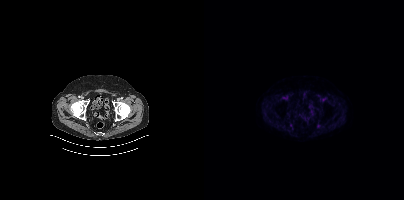
No PSMA-avid tumor lesions on this slice.
modality: PSMA PET/CT | tracer: 18F-PSMA | view: axial | PET matrix: 200×200